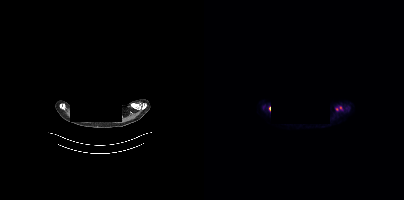
Technique: Two-panel axial: CT | PSMA PET, 18F tracer. slice position z = -886 mm.
Note: A rectangle over the head was blacked out to remove identifiable facial features.
Findings: Coordinates are pixels of the whole 404×200 image, on the PET (right) panel. PSMA-avid tumor lesion bounding box (x1, y1, x2, y2): x1=336 y1=106 x2=342 y2=110.